Paired axial CT (left) and PSMA PET (right), [18F]PSMA-1007 tracer. Acquired on Siemens Biograph 64-4R TruePoint. PET matrix 168×168, 4.1 mm in-plane voxel size.
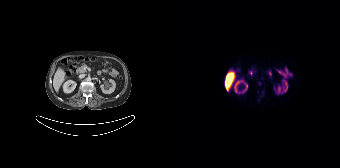
Only PSMA-avid lesion pieces thinner than 2 PET voxels on this slice (not listed).